- Paired axial CT (left) and PSMA PET (right), 18F tracer
- slice position z = -826 mm
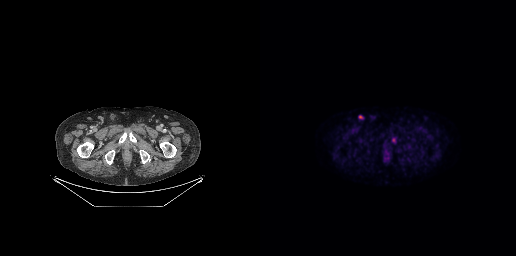
Findings: Coordinates are pixels of the whole 516×256 image, on the PET (right) panel. PSMA-avid tumor lesion bounding box (x0,y0,x1,y1): [359,115,363,118]. Small PSMA-avid focus (2 to 4 PET voxels across) near (center x, center y): (393, 139).